modality: PSMA PET/CT | tracer: 18F-PSMA | view: axial | PET matrix: 256×256
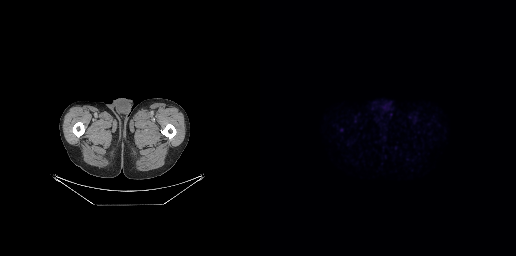
No tumor lesions annotated on this slice.